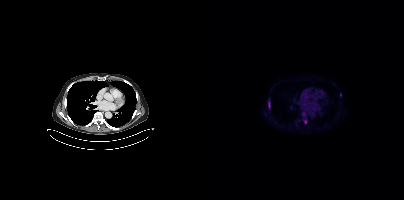
{"modality":"PSMA PET/CT","view":"axial","tracer":"18F-PSMA","image_size":[404,200],"boxes_on":"pet_panel","coord_format":"x0,y0,x1,y1","partial":true,"lesion_bboxes":[[268,101,270,108]],"small_foci_centers":[[340,94],[305,121]]}